Technique: Paired axial CT (left) and PSMA PET (right), 18F tracer. acquired on Siemens Biograph mCT Flow 20.
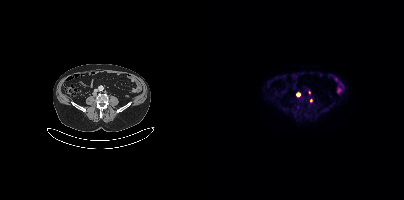
Findings: Coordinates are pixels of the whole 404×200 image, on the PET (right) panel. (showing 2 of 3 foci) Small PSMA-avid foci (2 to 4 PET voxels across) near (center x, center y): (298, 94) | (309, 92).